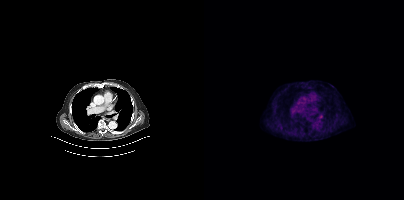
- Left: CT. Right: PSMA PET, same axial level, 18F-PSMA tracer
- acquired on Siemens Biograph mCT Flow 20
- slice 270 of 401
Findings: No PSMA-avid tumor lesions on this slice.